de-identification: facial region redacted | modality: PSMA PET/CT | tracer: 18F | view: axial
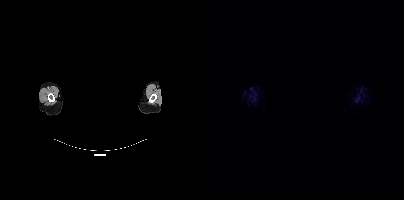
Coordinates are pixels of the whole 404×200 image, on the PET (right) panel. (showing 1 of 2 foci) PSMA-avid tumor lesion bounding box (x0, y0)-(x1, y1): (355, 99)-(359, 102).